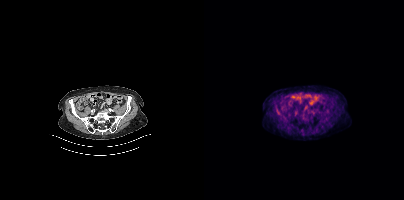
Two-panel axial: CT | PSMA PET, 18F-PSMA tracer. Slice 125 of 397. PET matrix 200×200, 4.1 mm in-plane voxel size. No PSMA-avid tumor lesions on this slice.